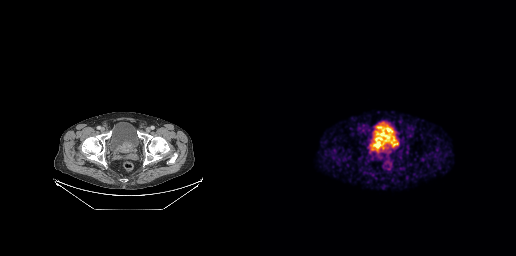
Paired axial CT (left) and PSMA PET (right), 68Ga-PSMA tracer. Acquired on GE Discovery 690.
Coordinates are pixels of the whole 516×256 image, on the PET (right) panel. PSMA-avid tumor lesion bounding boxes:
| # | x0 | y0 | x1 | y1 |
|---|---|---|---|---|
| 1 | 370 | 138 | 396 | 155 |